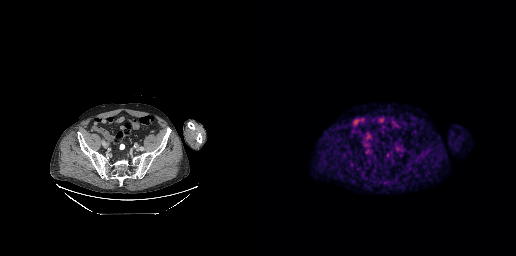
Coordinates are pixels of the whole 516×256 image, on the PET (right) panel. Small PSMA-avid focus (2 to 4 PET voxels across) near (center x, center y): (387, 154). Two-panel axial: CT | PSMA PET, 18F tracer. Acquired on GE Discovery 690. PET matrix 256×256, 2.7 mm in-plane voxel size.